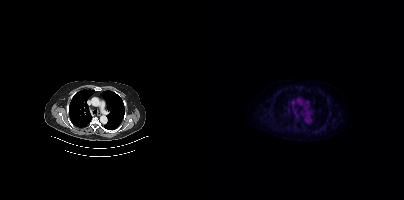
This slice has no annotated PSMA-avid lesion.